Paired axial CT (left) and PSMA PET (right), 18F tracer. PET matrix 200×200, 4.1 mm in-plane voxel size.
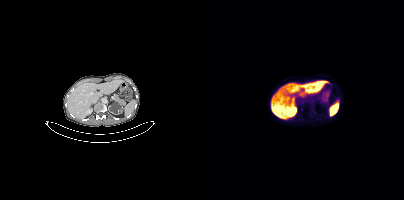
Negative for PSMA-avid disease on this slice.